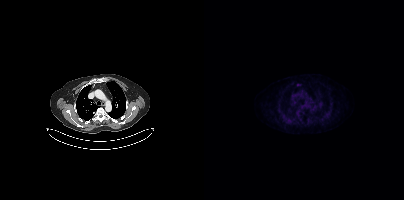
{"modality":"PSMA PET/CT","view":"axial","tracer":"18F-PSMA","image_size":[404,200],"boxes_on":"pet_panel","coord_format":"x0,y0,x1,y1","psma_avid_lesions":false}